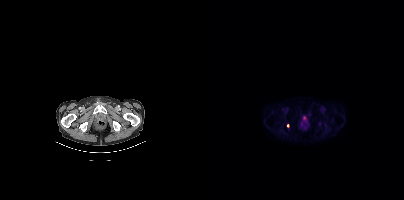
Coordinates are pixels of the whole 404×200 image, on the PET (right) panel. Small PSMA-avid focus (2 to 4 PET voxels across) near (center x, center y): (287, 125).
modality: PSMA PET/CT | tracer: 18F | view: axial